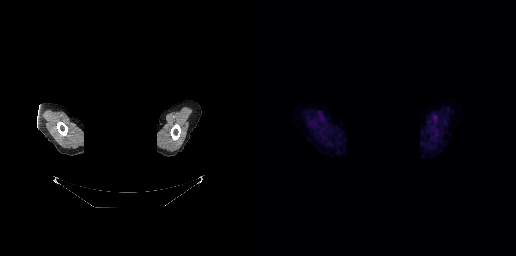
Technique: Two-panel axial: CT | PSMA PET, [18F]PSMA-1007 tracer.
Note: The head region is masked for de-identification.
Findings: No tumor lesions annotated on this slice.